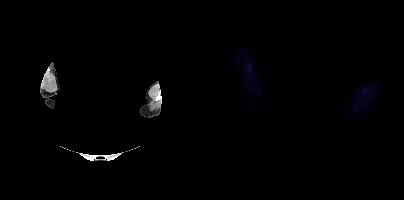
Left: CT. Right: PSMA PET, same axial level, [18F]PSMA-1007 tracer. Slice position z = -320 mm. PET matrix 200×200, 4.1 mm in-plane voxel size. The face region was removed for patient privacy by blanking a rectangle over the head. No PSMA-avid tumor lesions on this slice.